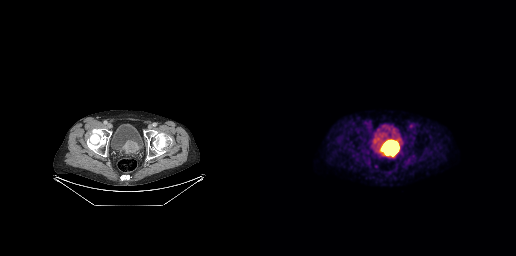
Coordinates are pixels of the whole 516×256 image, on the PET (right) panel. PSMA-avid tumor lesion bounding box (x0, y0)-(x1, y1): (382, 141)-(397, 153). Small PSMA-avid focus (2 to 4 PET voxels across) near (center x, center y): (375, 166).